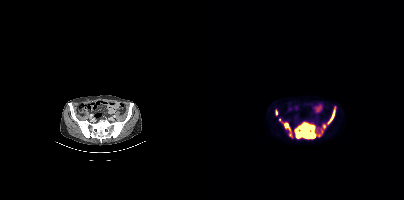
Coordinates are pixels of the whole 404×200 image, on the PET (right) panel. PSMA-avid tumor lesion bounding boxes (x1, y1, x2, y2): x1=294 y1=123 x2=314 y2=138 / x1=316 y1=129 x2=323 y2=137 / x1=285 y1=123 x2=292 y2=137 / x1=329 y1=107 x2=335 y2=123 / x1=322 y1=124 x2=326 y2=129. Small PSMA-avid foci (2 to 4 PET voxels across) near (center x, center y): (276, 112) / (279, 119) / (282, 122).